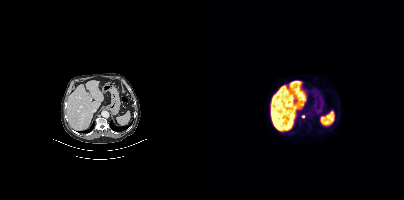
modality: PSMA PET/CT | tracer: 18F | view: axial | PET matrix: 200×200
Coordinates are pixels of the whole 404×200 image, on the PET (right) panel. Small PSMA-avid focus (2 to 4 PET voxels across) near (center x, center y): (303, 116).